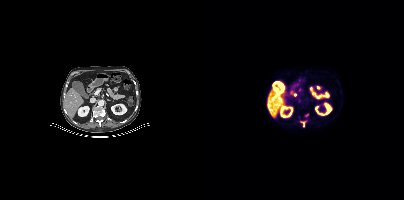
Coordinates are pixels of the whole 404×200 image, on the PET (right) panel. PSMA-avid tumor lesion bounding boxes:
| # | x0 | y0 | x1 | y1 |
|---|---|---|---|---|
| 1 | 301 | 121 | 305 | 126 |
Left: CT. Right: PSMA PET, same axial level, [18F]PSMA-1007 tracer. Slice 655 of 963.